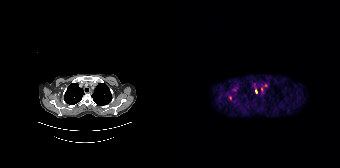
{"modality":"PSMA PET/CT","view":"axial","tracer":"68Ga-PSMA","image_size":[340,168],"boxes_on":"pet_panel","coord_format":"x0,y0,x1,y1","partial":true,"lesion_bboxes":[[255,89,257,93]]}